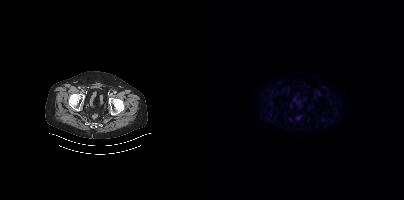
Technique: Paired axial CT (left) and PSMA PET (right), 18F-PSMA tracer. slice 89 of 413. PET matrix 200×200, 4.1 mm in-plane voxel size.
Findings: No tumor lesions annotated on this slice.